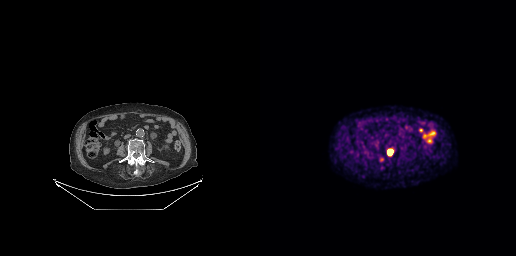
Technique: Left: CT. Right: PSMA PET, same axial level, 18F tracer. slice position z = -467 mm.
Findings: Coordinates are pixels of the whole 516×256 image, on the PET (right) panel. PSMA-avid tumor lesion bounding box (x0, y0)-(x1, y1): (389, 149)-(395, 156).